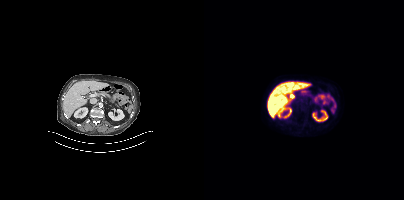
No tumor lesions annotated on this slice.